Technique: Two-panel axial: CT | PSMA PET, 68Ga-PSMA tracer. PET matrix 256×256, 2.7 mm in-plane voxel size.
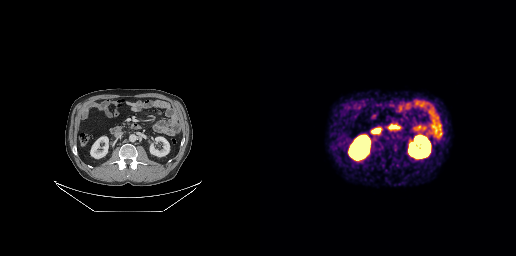
Findings: No tumor lesions annotated on this slice.